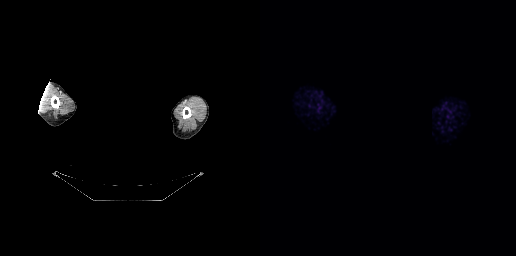
Findings: This slice has no annotated PSMA-avid lesion.
Technique: Paired axial CT (left) and PSMA PET (right), 18F tracer. acquired on GE Discovery 690. slice 295 of 299.
Note: De-identified by setting a box covering the face to black before release.